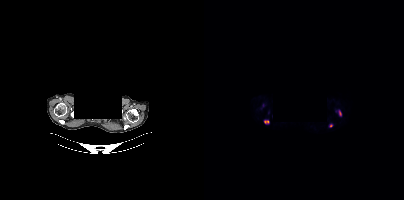
A rectangle over the head was blacked out to remove identifiable facial features.
Coordinates are pixels of the whole 404×200 image, on the PET (right) panel. (showing 3 of 4 foci) PSMA-avid tumor lesion bounding boxes (x1, y1, x2, y2): x1=264 y1=120 x2=269 y2=124 | x1=338 y1=110 x2=341 y2=116. Small PSMA-avid focus (2 to 4 PET voxels across) near (center x, center y): (331, 125).